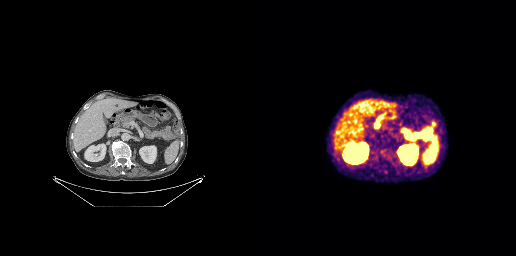
modality: PSMA PET/CT | tracer: 68Ga | view: axial
No tumor lesions annotated on this slice.